- Left: CT. Right: PSMA PET, same axial level, 18F-PSMA tracer
- slice position z = -1443 mm
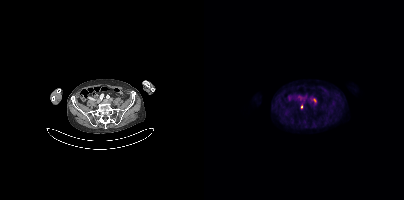
Findings: Coordinates are pixels of the whole 404×200 image, on the PET (right) panel. Small PSMA-avid foci (2 to 4 PET voxels across) near (center x, center y): (314, 100) (301, 106).